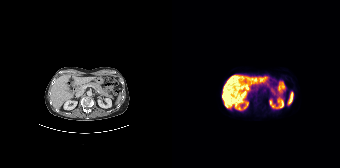
- Left: CT. Right: PSMA PET, same axial level, [18F]PSMA-1007 tracer
- acquired on Siemens Biograph 64-4R TruePoint
Findings: No PSMA-avid tumor lesions on this slice.